Left: CT. Right: PSMA PET, same axial level, 18F tracer.
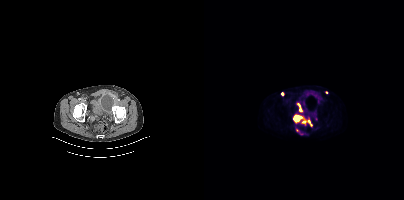
Coordinates are pixels of the whole 404×200 image, on the PET (right) panel. PSMA-avid tumor lesion bounding boxes (x1, y1, x2, y2): x1=293 y1=114 x2=302 y2=122; x1=297 y1=103 x2=302 y2=111; x1=308 y1=121 x2=312 y2=126; x1=302 y1=121 x2=306 y2=123. Small PSMA-avid foci (2 to 4 PET voxels across) near (center x, center y): (282, 94); (326, 92).